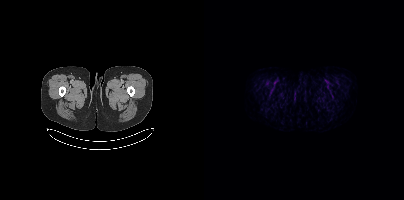
modality: PSMA PET/CT | tracer: 18F-PSMA | view: axial
Coordinates are pixels of the whole 404×200 image, on the PET (right) panel. PSMA-avid tumor lesion bounding box (x0,y0,x1,y1): [329,90,333,97]. Small PSMA-avid focus (2 to 4 PET voxels across) near (center x, center y): (271, 90).